modality: PSMA PET/CT | tracer: [18F]PSMA-1007 | view: axial | deidentification: head region blacked out before release
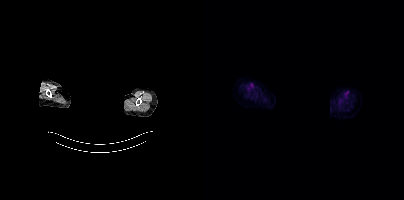
This slice has no annotated PSMA-avid lesion.